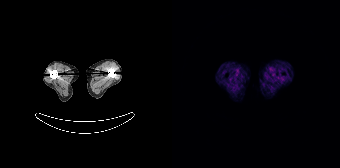
Findings: Negative for PSMA-avid disease on this slice.
- Left: CT. Right: PSMA PET, same axial level, [68Ga]Ga-PSMA-11 tracer
- acquired on Siemens Biograph 64-4R TruePoint
- slice 14 of 165
- PET matrix 168×168, 4.1 mm in-plane voxel size